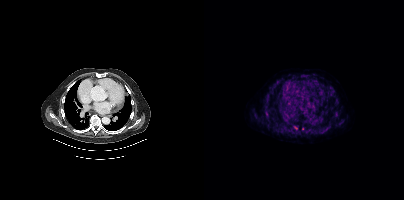
Coordinates are pixels of the whole 404×200 image, on the PET (right) panel. (showing 2 of 3 foci) Small PSMA-avid foci (2 to 4 PET voxels across) near (center x, center y): (295, 127) | (302, 128).